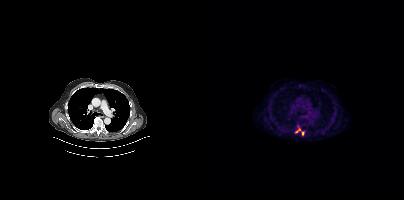
Coordinates are pixels of the whole 404×200 image, on the PET (right) panel. PSMA-avid tumor lesion bounding boxes (x0,y0,x1,y1): [295,128,300,132]; [302,131,304,135].